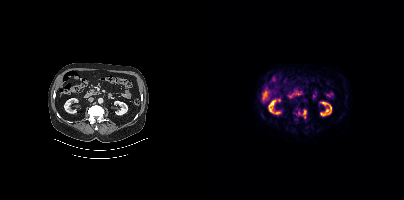
Coordinates are pixels of the whole 404×200 image, on the PET (right) panel. PSMA-avid tumor lesion bounding box (x0, y0)-(x1, y1): (303, 109)-(306, 118). Small PSMA-avid focus (2 to 4 PET voxels across) near (center x, center y): (299, 113).